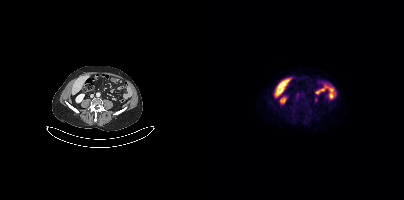
This slice has no annotated PSMA-avid lesion.